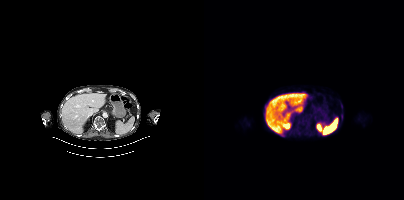
Coordinates are pixels of the whole 404×200 image, on the PET (right) panel. PSMA-avid tumor lesion bounding box (x0,y0,x1,y1): [341,114,342,120]. Small PSMA-avid foci (2 to 4 PET voxels across) near (center x, center y): (265, 107), (341, 105).